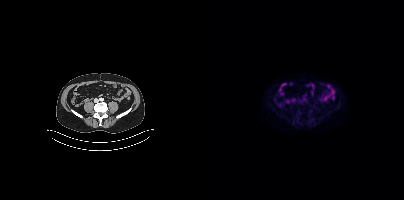
Negative for PSMA-avid disease on this slice.